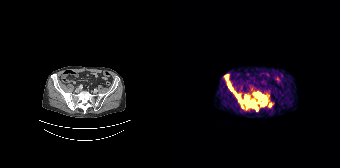
{"modality":"PSMA PET/CT","view":"axial","tracer":"68Ga","image_size":[340,168],"boxes_on":"pet_panel","coord_format":"x0,y0,x1,y1","partial":true,"lesion_bboxes":[[242,95,258,111],[256,92,266,106],[228,82,232,90],[234,92,240,101]],"small_foci_centers":[[270,105],[226,75]]}